Technique: Two-panel axial: CT | PSMA PET, 68Ga tracer. slice 77 of 165. PET matrix 168×168, 4.1 mm in-plane voxel size.
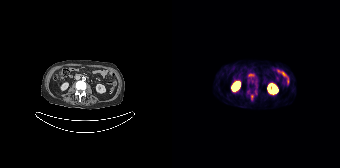
Findings: Coordinates are pixels of the whole 340×168 image, on the PET (right) panel. Small PSMA-avid focus (2 to 4 PET voxels across) near (center x, center y): (251, 96).